Technique: Paired axial CT (left) and PSMA PET (right), 18F-PSMA tracer. PET matrix 200×200, 4.1 mm in-plane voxel size.
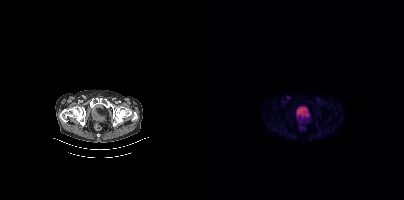
Findings: Coordinates are pixels of the whole 404×200 image, on the PET (right) panel. Small PSMA-avid focus (2 to 4 PET voxels across) near (center x, center y): (288, 97).